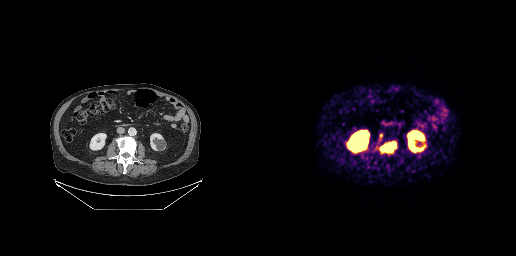
- Paired axial CT (left) and PSMA PET (right), 68Ga-PSMA tracer
- acquired on GE Discovery 690
- PET matrix 256×256, 2.7 mm in-plane voxel size
Findings: Coordinates are pixels of the whole 516×256 image, on the PET (right) panel. PSMA-avid tumor lesion bounding box (x1, y1, x2, y2): x1=379 y1=141 x2=396 y2=152. Small PSMA-avid focus (2 to 4 PET voxels across) near (center x, center y): (381, 135).